modality: PSMA PET/CT | tracer: 18F-PSMA | view: axial | PET matrix: 200×200
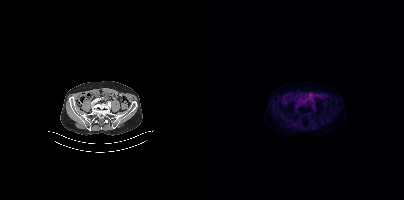
No PSMA-avid tumor lesions on this slice.